Two-panel axial: CT | PSMA PET, 18F tracer. PET matrix 200×200, 4.1 mm in-plane voxel size.
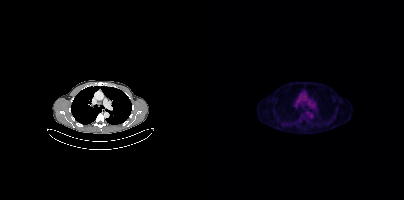
Coordinates are pixels of the whole 404×200 image, on the PET (right) panel. Small PSMA-avid focus (2 to 4 PET voxels across) near (center x, center y): (337, 108).